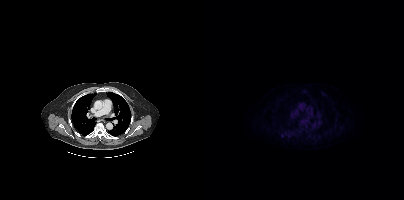
{"modality":"PSMA PET/CT","view":"axial","tracer":"18F-PSMA","image_size":[404,200],"boxes_on":"pet_panel","coord_format":"x0,y0,x1,y1","partial":true,"lesion_bboxes":[],"small_foci_centers":[[282,135]]}